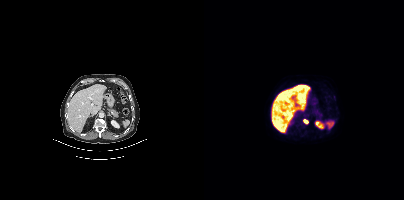
Coordinates are pixels of the whole 404×200 image, on the PET (right) panel. Small PSMA-avid focus (2 to 4 PET voxels across) near (center x, center y): (305, 121).